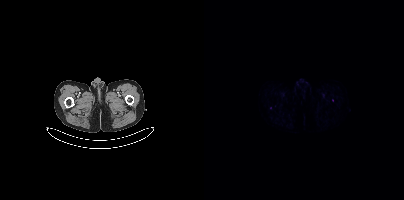
Two-panel axial: CT | PSMA PET, [68Ga]Ga-PSMA-11 tracer. Coordinates are pixels of the whole 404×200 image, on the PET (right) panel. (showing 1 of 2 foci) Small PSMA-avid focus (2 to 4 PET voxels across) near (center x, center y): (270, 108).